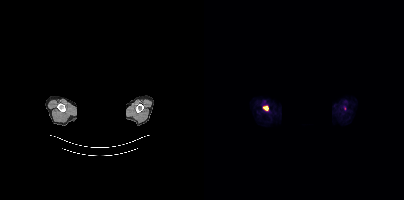
modality: PSMA PET/CT | tracer: [18F]PSMA-1007 | view: axial | PET matrix: 200×200 | deidentification: head region blanked (face removed)
Coordinates are pixels of the whole 404×200 image, on the PET (right) panel. PSMA-avid tumor lesion bounding box (x0, y0)-(x1, y1): (262, 105)-(268, 111).